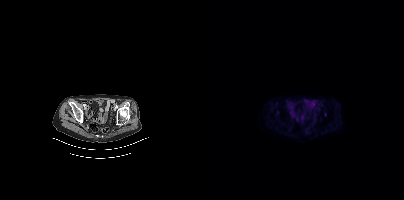
{"modality":"PSMA PET/CT","view":"axial","tracer":"[68Ga]Ga-PSMA-11","image_size":[404,200],"boxes_on":"pet_panel","coord_format":"x0,y0,x1,y1","partial":true,"lesion_bboxes":[]}